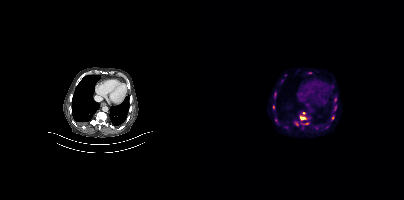
Coordinates are pixels of the whole 404×200 image, on the PET (right) panel. (showing 10 of 12 foci) PSMA-avid tumor lesion bounding boxes (x0, y0)-(x1, y1): (299, 112)-(307, 120) / (301, 122)-(308, 124) / (333, 105)-(336, 110) / (294, 122)-(298, 125) / (332, 115)-(334, 119). Small PSMA-avid foci (2 to 4 PET voxels across) near (center x, center y): (273, 107) / (285, 75) / (275, 94) / (310, 72) / (332, 86).